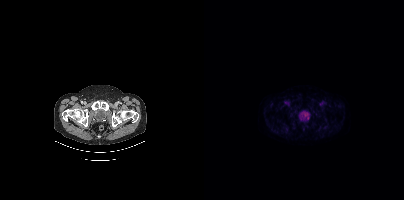
No tumor lesions annotated on this slice.